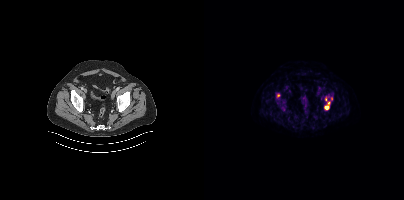
Technique: Paired axial CT (left) and PSMA PET (right), [18F]PSMA-1007 tracer. acquired on Siemens Biograph mCT Flow 20. slice 99 of 454.
Findings: Coordinates are pixels of the whole 404×200 image, on the PET (right) panel. PSMA-avid tumor lesion bounding boxes (x0, y0)-(x1, y1): (276, 93)-(280, 98) / (324, 106)-(328, 109). Small PSMA-avid foci (2 to 4 PET voxels across) near (center x, center y): (329, 102) / (325, 98) / (331, 98).